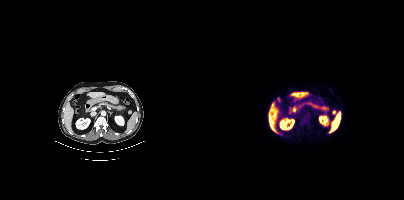
Coordinates are pixels of the whole 404×200 image, on the PET (right) panel. PSMA-avid tumor lesion bounding box (x1, y1, x2, y2): x1=332 y1=110 x2=335 y2=114.
modality: PSMA PET/CT | tracer: 18F-PSMA | view: axial